Paired axial CT (left) and PSMA PET (right), 18F-PSMA tracer. Acquired on Siemens Biograph mCT Flow 20. Slice position z = -1238 mm.
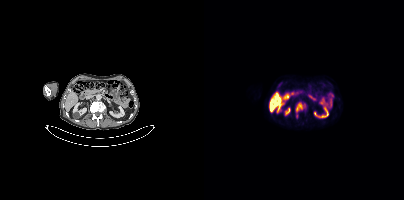
Coordinates are pixels of the whole 404×200 image, on the PET (right) panel. PSMA-avid tumor lesion bounding box (x1, y1, x2, y2): x1=296 y1=103 x2=302 y2=111.